- Left: CT. Right: PSMA PET, same axial level, [18F]PSMA-1007 tracer
- slice 277 of 381
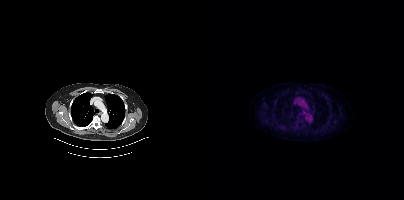
Findings: No tumor lesions annotated on this slice.